- Left: CT. Right: PSMA PET, same axial level, 68Ga tracer
- acquired on Siemens Biograph 64-4R TruePoint
- slice position z = -328 mm
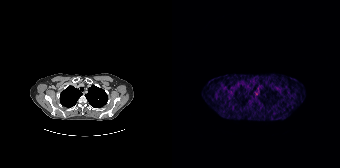
Findings: Coordinates are pixels of the whole 340×168 image, on the PET (right) panel. Small PSMA-avid focus (2 to 4 PET voxels across) near (center x, center y): (256, 94).